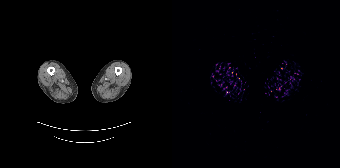
This slice has no annotated PSMA-avid lesion. Left: CT. Right: PSMA PET, same axial level, [68Ga]Ga-PSMA-11 tracer. Acquired on Siemens Biograph 64-4R TruePoint. Slice position z = -1700 mm.